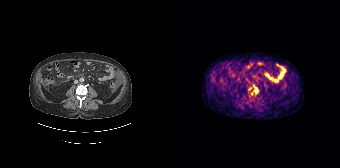
Coordinates are pixels of the whole 340×168 image, on the PET (right) panel. PSMA-avid tumor lesion bounding boxes (partial; 1 more focus not listed):
| # | x0 | y0 | x1 | y1 |
|---|---|---|---|---|
| 1 | 253 | 85 | 258 | 93 |
Small PSMA-avid focus (2 to 4 PET voxels across) near (center x, center y): (249, 88).
Left: CT. Right: PSMA PET, same axial level, [68Ga]Ga-PSMA-11 tracer. Slice 59 of 165. PET matrix 168×168, 4.1 mm in-plane voxel size.